Left: CT. Right: PSMA PET, same axial level, 18F tracer.
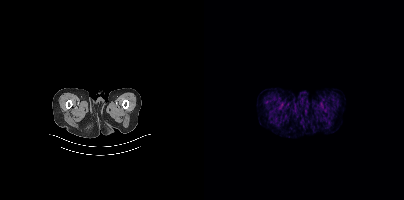
No PSMA-avid tumor lesions on this slice.